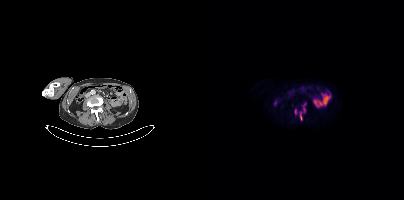
Two-panel axial: CT | PSMA PET, 18F-PSMA tracer. Slice 166 of 409. PET matrix 200×200, 4.1 mm in-plane voxel size. Coordinates are pixels of the whole 404×200 image, on the PET (right) panel. PSMA-avid tumor lesion bounding boxes (x0,y0,x1,y1): [303,104,305,112] [300,112,301,119] [295,109,296,114].